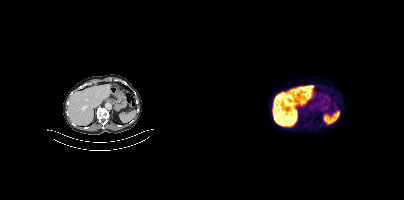
No PSMA-avid tumor lesions on this slice.